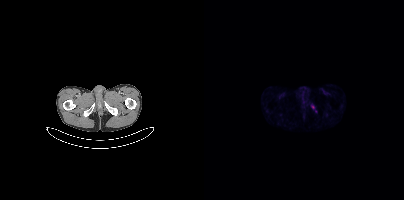
Findings: Coordinates are pixels of the whole 404×200 image, on the PET (right) panel. Small PSMA-avid foci (2 to 4 PET voxels across) near (center x, center y): (312, 106) / (315, 111).
- Left: CT. Right: PSMA PET, same axial level, [68Ga]Ga-PSMA-11 tracer